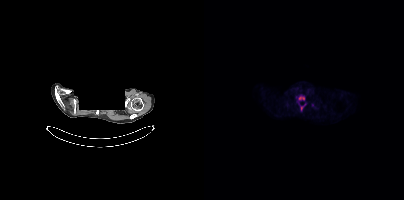
Coordinates are pixels of the whole 404×200 image, on the PET (right) panel. (showing 2 of 3 foci) PSMA-avid tumor lesion bounding boxes (x0, y0)-(x1, y1): (298, 96)-(304, 99); (301, 106)-(303, 110).
modality: PSMA PET/CT | tracer: 18F | view: axial | deidentification: face masked with black rectangle